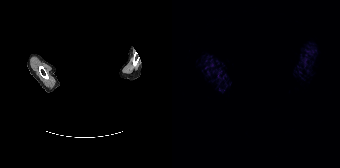
{"image_size":[340,168],"boxes_on":"pet_panel","coord_format":"x0,y0,x1,y1","psma_avid_lesions":false,"redaction":"head region blanked (face removed)","modality":"PSMA PET/CT","view":"axial","tracer":"68Ga"}